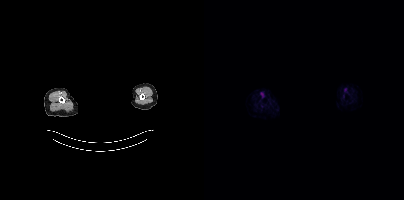
This slice has no annotated PSMA-avid lesion.
redaction: face masked with black rectangle | modality: PSMA PET/CT | tracer: 18F | view: axial | PET matrix: 200×200